Left: CT. Right: PSMA PET, same axial level, [18F]PSMA-1007 tracer. PET matrix 200×200, 4.1 mm in-plane voxel size.
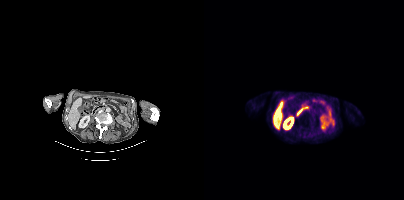
No tumor lesions annotated on this slice.